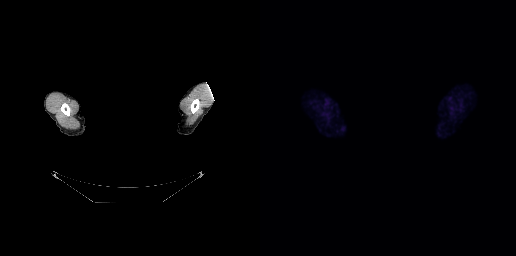
This slice has no annotated PSMA-avid lesion. Left: CT. Right: PSMA PET, same axial level, 18F-PSMA tracer. Slice 252 of 263. A rectangular block over the head has been blanked out for de-identification.